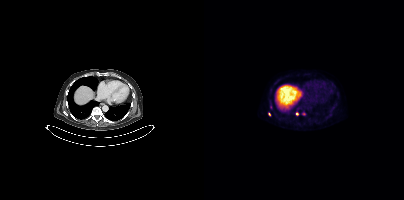
{"modality":"PSMA PET/CT","view":"axial","tracer":"18F","image_size":[404,200],"boxes_on":"pet_panel","coord_format":"x0,y0,x1,y1","partial":true,"lesion_bboxes":[],"small_foci_centers":[[270,107],[297,114]]}